Left: CT. Right: PSMA PET, same axial level, [18F]PSMA-1007 tracer. PET matrix 200×200, 4.1 mm in-plane voxel size.
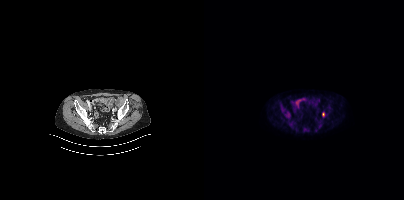
Coordinates are pixels of the whole 404×200 image, on the PET (right) panel. Small PSMA-avid focus (2 to 4 PET voxels across) near (center x, center y): (323, 114).